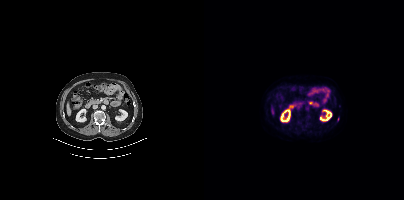
Only PSMA-avid lesion pieces thinner than 2 PET voxels on this slice (not listed).